- Paired axial CT (left) and PSMA PET (right), 18F tracer
- slice 173 of 429
- PET matrix 200×200, 4.1 mm in-plane voxel size
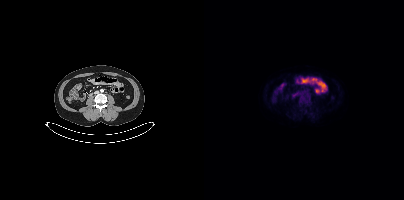
Findings: This slice has no annotated PSMA-avid lesion.